Left: CT. Right: PSMA PET, same axial level, [18F]PSMA-1007 tracer. Acquired on Siemens Biograph mCT Flow 20. Slice 20 of 421. PET matrix 200×200, 4.1 mm in-plane voxel size.
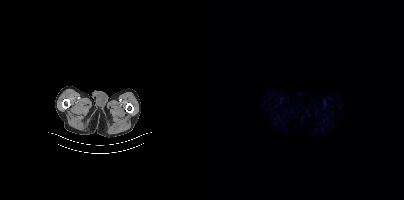
No tumor lesions annotated on this slice.